Two-panel axial: CT | PSMA PET, 18F-PSMA tracer. Acquired on Siemens Biograph mCT Flow 20. PET matrix 200×200, 4.1 mm in-plane voxel size.
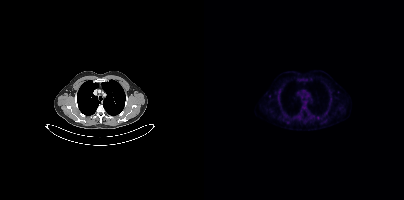
Only PSMA-avid lesion pieces thinner than 2 PET voxels on this slice (not listed).